Left: CT. Right: PSMA PET, same axial level, 18F tracer. Acquired on Siemens Biograph mCT Flow 20. Slice position z = -1164 mm.
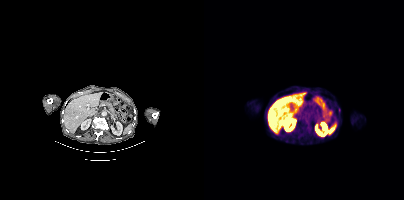
Coordinates are pixels of the whole 404×200 image, on the PET (right) panel. PSMA-avid tumor lesion bounding box (x1, y1, x2, y2): x1=338 y1=108 x2=340 y2=112.